modality: PSMA PET/CT | tracer: 18F | view: axial | PET matrix: 168×168
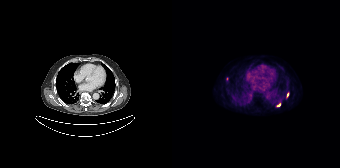
Coordinates are pixels of the whole 340×168 image, on the PET (right) panel. (showing 2 of 3 foci) PSMA-avid tumor lesion bounding boxes (x0,y0,x1,y1): [276,103,280,106]; [286,92,289,97].